Two-panel axial: CT | PSMA PET, 18F-PSMA tracer. Slice position z = 176 mm. De-identified by setting a box covering the face to black before release.
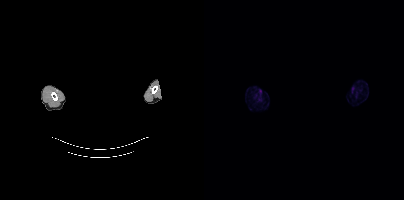
No tumor lesions annotated on this slice.